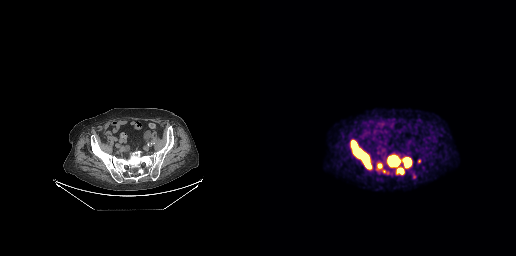
Coordinates are pixels of the whole 516×256 image, on the PET (right) panel. PSMA-avid tumor lesion bounding boxes (partial; 1 more focus not listed):
| # | x0 | y0 | x1 | y1 |
|---|---|---|---|---|
| 1 | 387 | 154 | 411 | 174 |
| 2 | 351 | 140 | 371 | 168 |
| 3 | 378 | 163 | 382 | 168 |
| 4 | 382 | 170 | 389 | 174 |
Two-panel axial: CT | PSMA PET, 18F-PSMA tracer. Acquired on GE Discovery 690. PET matrix 256×256, 2.7 mm in-plane voxel size.